Two-panel axial: CT | PSMA PET, 68Ga tracer. Slice 148 of 411.
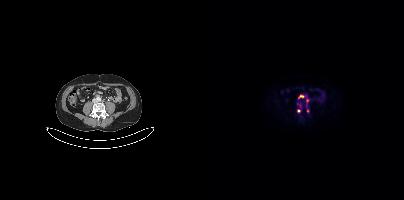
Coordinates are pixels of the whole 404×200 image, on the PET (right) panel. PSMA-avid tumor lesion bounding boxes (x0,y0,x1,y1): [297,102,301,107] [306,98,309,105] [298,96,302,98]. Small PSMA-avid foci (2 to 4 PET voxels across) near (center x, center y): (307, 111) (298, 110).